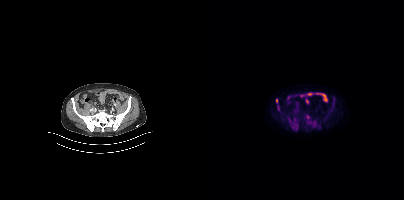
Coordinates are pixels of the whole 404×200 image, on the PET (right) panel. (showing 4 of 6 foci) PSMA-avid tumor lesion bounding box (x0, y0)-(x1, y1): (306, 115)-(309, 119). Small PSMA-avid foci (2 to 4 PET voxels across) near (center x, center y): (308, 122) / (276, 100) / (296, 125).